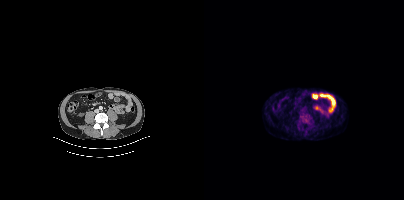
Coordinates are pixels of the whole 404×200 image, on the PET (right) panel. PSMA-avid tumor lesion bounding boxes:
| # | x0 | y0 | x1 | y1 |
|---|---|---|---|---|
| 1 | 300 | 113 | 311 | 125 |
Paired axial CT (left) and PSMA PET (right), [18F]PSMA-1007 tracer. Slice position z = -374 mm. PET matrix 200×200, 4.1 mm in-plane voxel size.